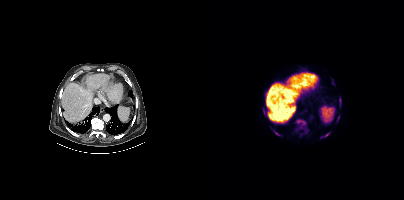
Coordinates are pixels of the whole 404×200 image, on the PET (right) panel. (showing 5 of 9 foci) PSMA-avid tumor lesion bounding boxes (x0, y0)-(x1, y1): (296, 119)-(307, 133); (272, 129)-(279, 135); (324, 132)-(330, 136); (339, 98)-(341, 104); (337, 116)-(339, 120).
modality: PSMA PET/CT | tracer: [18F]PSMA-1007 | view: axial | PET matrix: 200×200